Paired axial CT (left) and PSMA PET (right), 18F tracer. Slice position z = -808 mm.
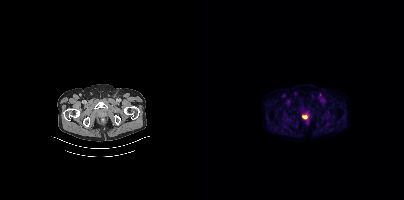
Coordinates are pixels of the whole 404×200 image, on the PET (right) panel. PSMA-avid tumor lesion bounding boxes:
| # | x0 | y0 | x1 | y1 |
|---|---|---|---|---|
| 1 | 302 | 115 | 307 | 119 |
Small PSMA-avid focus (2 to 4 PET voxels across) near (center x, center y): (320, 95).